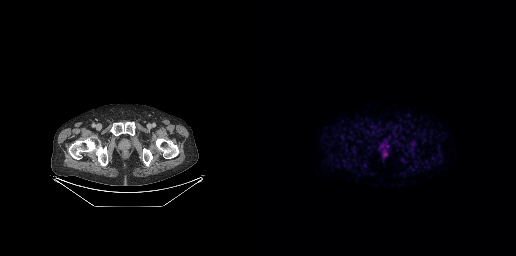
No tumor lesions annotated on this slice. Left: CT. Right: PSMA PET, same axial level, 18F tracer.